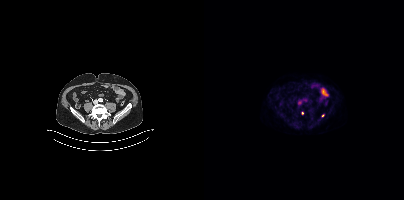
Coordinates are pixels of the whole 404×200 image, on the PET (right) panel. (showing 2 of 3 foci) Small PSMA-avid foci (2 to 4 PET voxels across) near (center x, center y): (302, 113) | (322, 115).